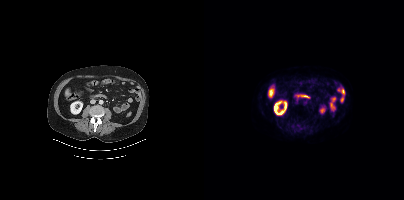
This slice has no annotated PSMA-avid lesion. Paired axial CT (left) and PSMA PET (right), 18F tracer. Acquired on Siemens Biograph mCT Flow 20. Slice 181 of 462.